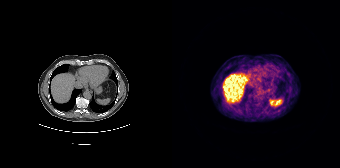
Negative for PSMA-avid disease on this slice. Paired axial CT (left) and PSMA PET (right), [68Ga]Ga-PSMA-11 tracer.